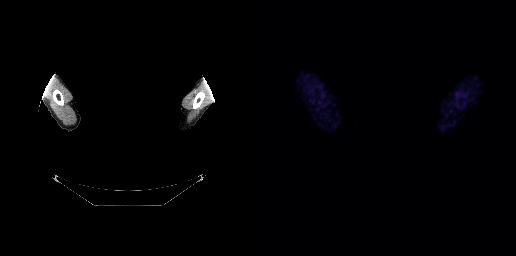
An anonymization step blacked out a rectangle over the head in this scan.
Negative for PSMA-avid disease on this slice.